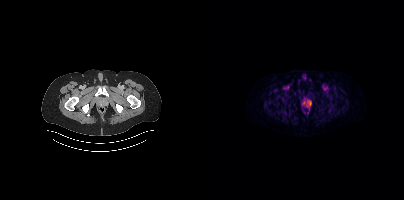
Coordinates are pixels of the whole 404×200 image, on the PET (right) panel. Small PSMA-avid focus (2 to 4 PET voxels across) near (center x, center y): (309, 103).